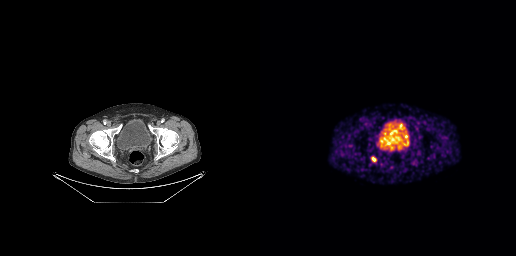
Paired axial CT (left) and PSMA PET (right), 68Ga-PSMA tracer. Slice position z = -884 mm. Coordinates are pixels of the whole 516×256 image, on the PET (right) panel. PSMA-avid tumor lesion bounding box (x1, y1, x2, y2): x1=371 y1=157 x2=376 y2=161.